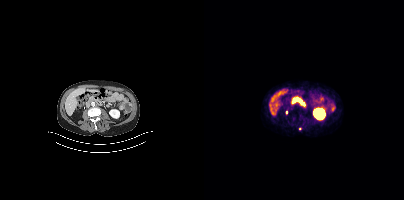
Left: CT. Right: PSMA PET, same axial level, 68Ga tracer. Acquired on Siemens Biograph mCT Flow 20. PET matrix 200×200, 4.1 mm in-plane voxel size. Coordinates are pixels of the whole 404×200 image, on the PET (right) panel. PSMA-avid tumor lesion bounding box (x1, y1, x2, y2): x1=292 y1=99 x2=296 y2=103. Small PSMA-avid foci (2 to 4 PET voxels across) near (center x, center y): (299, 128); (286, 112).